Left: CT. Right: PSMA PET, same axial level, 18F-PSMA tracer. Acquired on Siemens Biograph mCT Flow 20. Slice position z = -1240 mm.
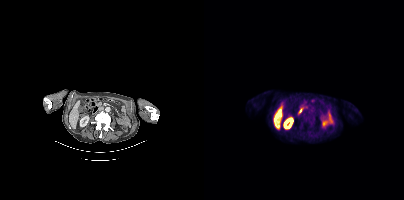
No tumor lesions annotated on this slice.